Paired axial CT (left) and PSMA PET (right), 18F tracer. Slice 111 of 395. PET matrix 200×200, 4.1 mm in-plane voxel size.
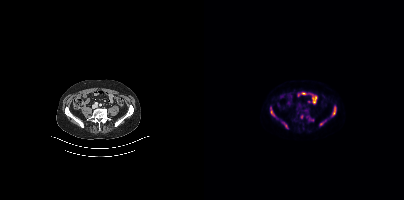
Coordinates are pixels of the whole 404×200 image, on the PET (right) panel. PSMA-avid tumor lesion bounding boxes (x0, y0)-(x1, y1): (306, 115)-(313, 121) / (332, 106)-(335, 115) / (270, 107)-(274, 116) / (319, 121)-(323, 125) / (284, 123)-(287, 128). Small PSMA-avid focus (2 to 4 PET voxels across) near (center x, center y): (301, 116).